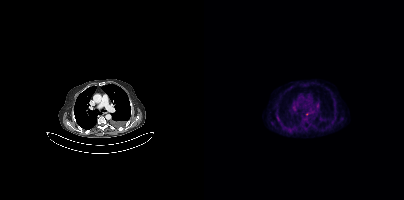
Only PSMA-avid lesion pieces thinner than 2 PET voxels on this slice (not listed).